modality: PSMA PET/CT | tracer: 18F | view: axial | PET matrix: 200×200
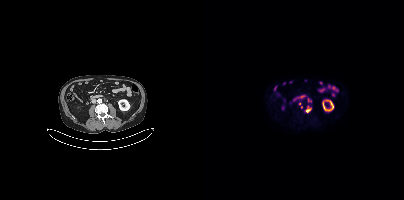
Coordinates are pixels of the whole 404×200 image, on the PET (right) panel. (showing 3 of 5 foci) PSMA-avid tumor lesion bounding boxes (x0,y0,x1,y1): [308,98,311,102], [307,108,311,111]. Small PSMA-avid focus (2 to 4 PET voxels across) near (center x, center y): (299, 103).